Two-panel axial: CT | PSMA PET, [68Ga]Ga-PSMA-11 tracer. Slice position z = -1308 mm.
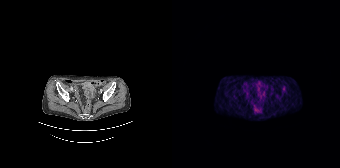
Coordinates are pixels of the whole 340×168 image, on the PET (right) panel. Small PSMA-avid focus (2 to 4 PET voxels across) near (center x, center y): (283, 87).